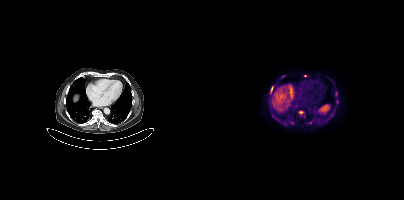
modality: PSMA PET/CT | tracer: 18F-PSMA | view: axial
Coordinates are pixels of the whole 404×200 image, on the PET (right) panel. (showing 6 of 7 foci) PSMA-avid tumor lesion bounding boxes (x1, y1, x2, y2): x1=288 y1=121 x2=293 y2=124; x1=271 y1=87 x2=272 y2=92. Small PSMA-avid foci (2 to 4 PET voxels across) near (center x, center y): (310, 122); (283, 76); (301, 112); (305, 75).